Paired axial CT (left) and PSMA PET (right), [18F]PSMA-1007 tracer. Acquired on Siemens Biograph mCT Flow 20. PET matrix 200×200, 4.1 mm in-plane voxel size.
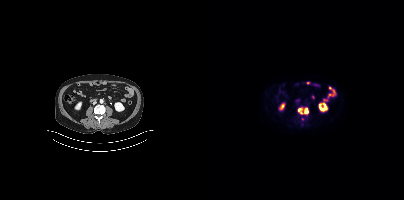
Coordinates are pixels of the whole 404×200 image, on the PET (right) panel. PSMA-avid tumor lesion bounding box (x0,y0,x1,y1): [297,107,308,114]. Small PSMA-avid focus (2 to 4 PET voxels across) near (center x, center y): (302, 118).